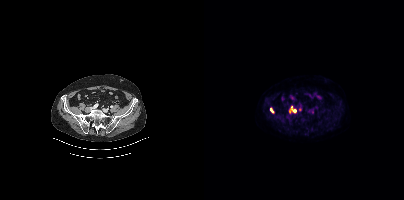
{"modality":"PSMA PET/CT","view":"axial","tracer":"18F","image_size":[404,200],"boxes_on":"pet_panel","coord_format":"x0,y0,x1,y1","partial":true,"lesion_bboxes":[[290,106,295,112],[270,108,273,112]]}